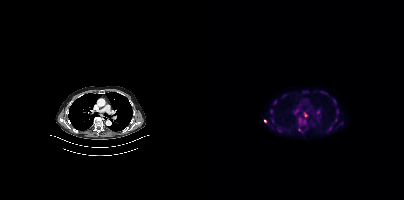
{"modality":"PSMA PET/CT","view":"axial","tracer":"18F","image_size":[404,200],"boxes_on":"pet_panel","coord_format":"x0,y0,x1,y1","partial":true,"lesion_bboxes":[[299,117,304,122],[333,99,336,104],[264,119,267,123],[336,109,338,114]],"small_foci_centers":[[271,111],[275,102],[272,121]]}